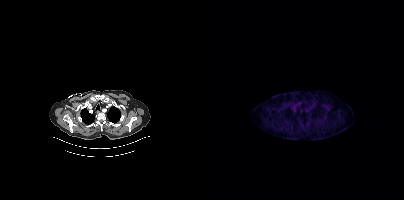
{"modality":"PSMA PET/CT","view":"axial","tracer":"[18F]PSMA-1007","image_size":[404,200],"boxes_on":"pet_panel","coord_format":"x0,y0,x1,y1","psma_avid_lesions":false}